Two-panel axial: CT | PSMA PET, 68Ga tracer. Slice position z = -1028 mm. PET matrix 200×200, 4.1 mm in-plane voxel size.
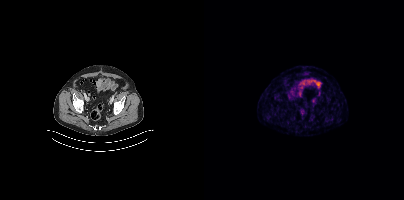
Only PSMA-avid lesion pieces thinner than 2 PET voxels on this slice (not listed).